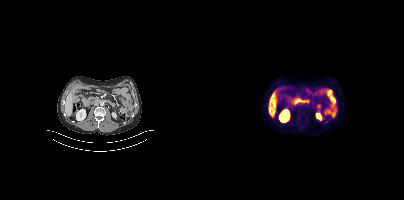
Left: CT. Right: PSMA PET, same axial level, 18F-PSMA tracer. Acquired on Siemens Biograph mCT Flow 20. Slice 193 of 429. No tumor lesions annotated on this slice.